Two-panel axial: CT | PSMA PET, [18F]PSMA-1007 tracer. PET matrix 200×200, 4.1 mm in-plane voxel size.
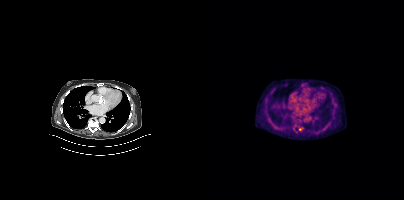
Coordinates are pixels of the whole 404×200 image, on the PET (right) panel. Small PSMA-avid focus (2 to 4 PET voxels across) near (center x, center y): (300, 129).